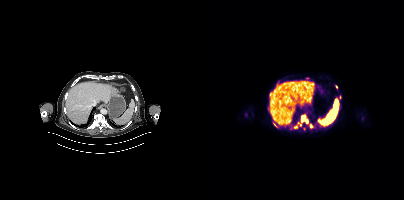
Coordinates are pixels of the whole 404×200 image, on the PET (right) panel. (showing 6 of 9 foci) PSMA-avid tumor lesion bounding boxes (x1, y1, x2, y2): x1=301 y1=115 x2=312 y2=128 | x1=273 y1=122 x2=276 y2=126. Small PSMA-avid foci (2 to 4 PET voxels across) near (center x, center y): (336, 86) | (295, 127) | (270, 93) | (340, 96).